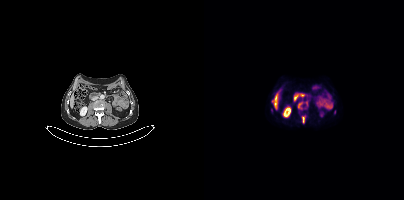
{"image_size":[404,200],"boxes_on":"pet_panel","coord_format":"x0,y0,x1,y1","partial":true,"lesion_bboxes":[[298,101,303,109],[302,115,305,123],[306,101,307,105]],"modality":"PSMA PET/CT","view":"axial","tracer":"18F"}